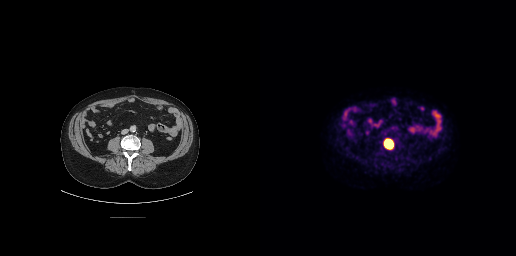
{"modality":"PSMA PET/CT","view":"axial","tracer":"[18F]PSMA-1007","image_size":[516,256],"boxes_on":"pet_panel","coord_format":"x0,y0,x1,y1","lesion_bboxes":[[383,138,394,149]]}